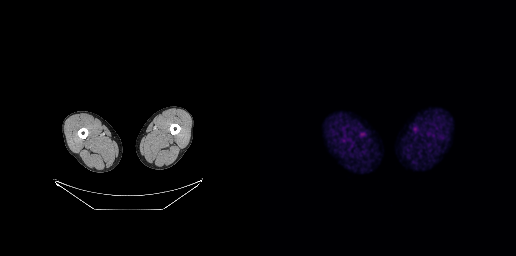
Left: CT. Right: PSMA PET, same axial level, 18F tracer. Slice 27 of 299. This slice has no annotated PSMA-avid lesion.